Paired axial CT (left) and PSMA PET (right), 18F-PSMA tracer. PET matrix 200×200, 4.1 mm in-plane voxel size.
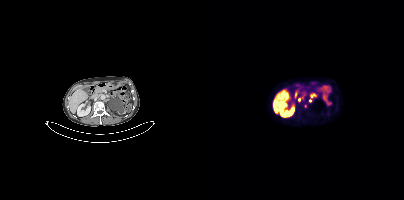
Coordinates are pixels of the whole 404×200 image, on the PET (right) panel. (showing 2 of 4 foci) Small PSMA-avid foci (2 to 4 PET voxels across) near (center x, center y): (299, 99), (311, 95).